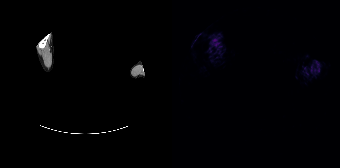
Paired axial CT (left) and PSMA PET (right), [68Ga]Ga-PSMA-11 tracer. PET matrix 168×168, 4.1 mm in-plane voxel size. A rectangle over the head was blacked out to remove identifiable facial features. No tumor lesions annotated on this slice.